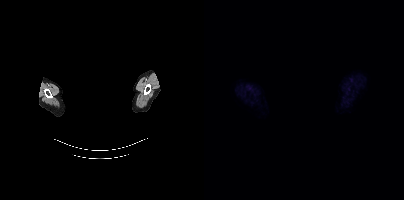
{"image_size":[404,200],"boxes_on":"pet_panel","coord_format":"x0,y0,x1,y1","psma_avid_lesions":false,"modality":"PSMA PET/CT","view":"axial","tracer":"18F","de-identification":"face masked with black rectangle"}